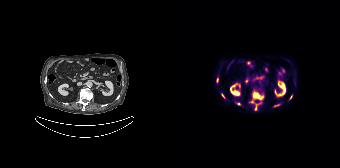
Findings: Coordinates are pixels of the whole 340×168 image, on the PET (right) panel. (showing 7 of 8 foci) PSMA-avid tumor lesion bounding boxes (x1, y1, x2, y2): x1=249 y1=91 x2=263 y2=102 | x1=255 y1=103 x2=260 y2=110 | x1=289 y1=95 x2=292 y2=99 | x1=274 y1=104 x2=279 y2=106 | x1=217 y1=78 x2=218 y2=82. Small PSMA-avid foci (2 to 4 PET voxels across) near (center x, center y): (223, 96) | (238, 104).
Technique: Left: CT. Right: PSMA PET, same axial level, 18F-PSMA tracer. acquired on Siemens Biograph 64-4R TruePoint. slice position z = -1350 mm. PET matrix 168×168, 4.1 mm in-plane voxel size.